- Left: CT. Right: PSMA PET, same axial level, 18F-PSMA tracer
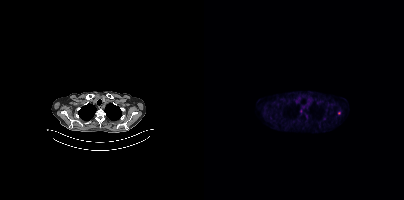
Findings: Coordinates are pixels of the whole 404×200 image, on the PET (right) panel. (showing 2 of 3 foci) Small PSMA-avid foci (2 to 4 PET voxels across) near (center x, center y): (324, 118); (339, 113).